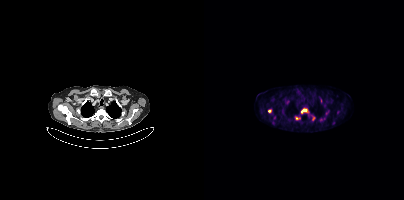
Left: CT. Right: PSMA PET, same axial level, 18F-PSMA tracer. Acquired on Siemens Biograph mCT Flow 20. Slice 336 of 415.
Coordinates are pixels of the whole 404×200 image, on the PET (right) panel. PSMA-avid tumor lesion bounding boxes (partial; 2 more foci not listed):
| # | x0 | y0 | x1 | y1 |
|---|---|---|---|---|
| 1 | 301 | 109 | 307 | 113 |
Small PSMA-avid foci (2 to 4 PET voxels across) near (center x, center y): (269, 111); (296, 118).